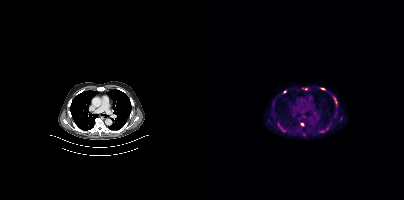
Technique: Two-panel axial: CT | PSMA PET, [18F]PSMA-1007 tracer. acquired on Siemens Biograph mCT Flow 20. slice 288 of 405.
Findings: Coordinates are pixels of the whole 404×200 image, on the PET (right) panel. (showing 6 of 10 foci) Small PSMA-avid foci (2 to 4 PET voxels across) near (center x, center y): (302, 124) | (322, 88) | (306, 88) | (284, 91) | (283, 130) | (334, 98).